Two-panel axial: CT | PSMA PET, 18F-PSMA tracer. PET matrix 200×200, 4.1 mm in-plane voxel size.
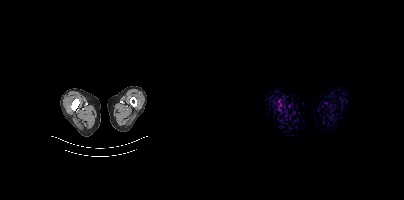
Coordinates are pixels of the whole 404×200 image, on the PET (right) panel. (showing 1 of 2 foci) Small PSMA-avid focus (2 to 4 PET voxels across) near (center x, center y): (280, 105).